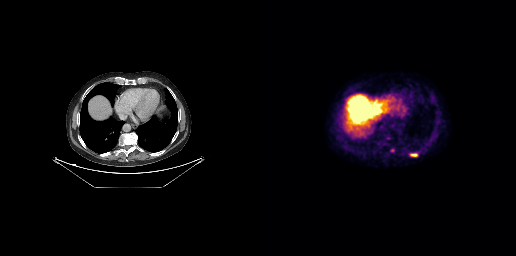
- Two-panel axial: CT | PSMA PET, 18F-PSMA tracer
- acquired on GE Discovery 690
- slice position z = -285 mm
- PET matrix 256×256, 2.7 mm in-plane voxel size
Findings: Coordinates are pixels of the whole 516×256 image, on the PET (right) panel. PSMA-avid tumor lesion bounding boxes (x0,y0,x1,y1): [410,153,417,156], [390,148,394,152].